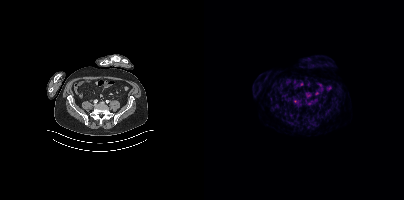
{"modality":"PSMA PET/CT","view":"axial","tracer":"68Ga","image_size":[404,200],"boxes_on":"pet_panel","coord_format":"x0,y0,x1,y1","psma_avid_lesions":false}